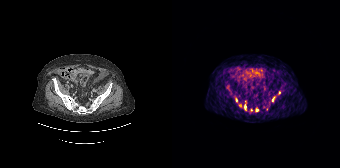
Coordinates are pixels of the whole 340×168 image, on the PET (right) panel. PSMA-avid tumor lesion bounding boxes (partial; 1 more focus not listed):
| # | x0 | y0 | x1 | y1 |
|---|---|---|---|---|
| 1 | 272 | 96 | 275 | 101 |
| 2 | 244 | 105 | 246 | 109 |
Small PSMA-avid foci (2 to 4 PET voxels across) near (center x, center y): (240, 105); (257, 110); (236, 100); (279, 92).
Left: CT. Right: PSMA PET, same axial level, 68Ga tracer. PET matrix 168×168, 4.1 mm in-plane voxel size.